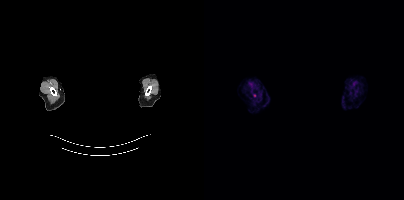
Only PSMA-avid lesion pieces thinner than 2 PET voxels on this slice (not listed). Left: CT. Right: PSMA PET, same axial level, 18F-PSMA tracer. Slice 363 of 377. Face de-identified by blanking a block of the head.